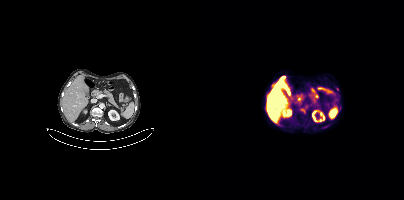
{"modality":"PSMA PET/CT","view":"axial","tracer":"[18F]PSMA-1007","image_size":[404,200],"boxes_on":"pet_panel","coord_format":"x0,y0,x1,y1","lesion_bboxes":[[300,108,305,113]]}